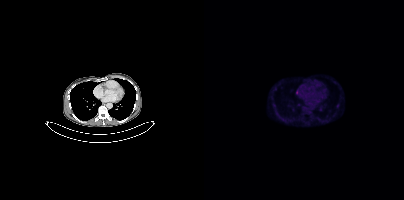
modality: PSMA PET/CT | tracer: 18F-PSMA | view: axial | PET matrix: 200×200
Coordinates are pixels of the whole 404×200 image, on the PET (right) panel. PSMA-avid tumor lesion bounding box (x1, y1, x2, y2): x1=296 y1=90 x2=298 y2=94. Small PSMA-avid focus (2 to 4 PET voxels across) near (center x, center y): (337, 106).